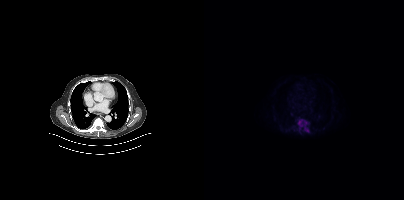
Paired axial CT (left) and PSMA PET (right), [18F]PSMA-1007 tracer. Slice 278 of 395. PET matrix 200×200, 4.1 mm in-plane voxel size.
Coordinates are pixels of the whole 404×200 image, on the PET (right) panel. PSMA-avid tumor lesion bounding boxes:
| # | x0 | y0 | x1 | y1 |
|---|---|---|---|---|
| 1 | 304 | 120 | 309 | 132 |
| 2 | 297 | 119 | 303 | 128 |